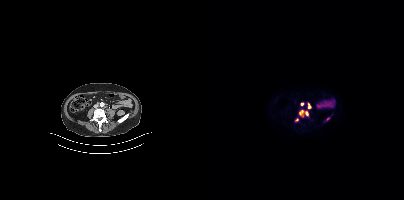
Coordinates are pixels of the whole 404×200 image, on the PET (right) panel. PSMA-avid tumor lesion bounding boxes (x1, y1, x2, y2): x1=299 y1=110 x2=303 y2=114 | x1=308 y1=103 x2=310 y2=108 | x1=305 y1=111 x2=308 y2=115. Small PSMA-avid foci (2 to 4 PET voxels across) near (center x, center y): (296, 119) | (302, 104) | (327, 118).